Left: CT. Right: PSMA PET, same axial level, 18F-PSMA tracer. Slice 236 of 438. PET matrix 200×200, 4.1 mm in-plane voxel size.
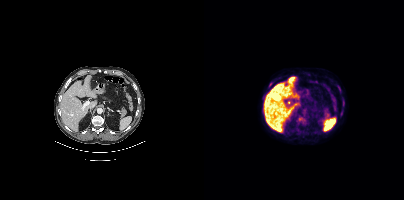
Coordinates are pixels of the whole 404×200 image, on the PET (right) panel. Small PSMA-avid foci (2 to 4 PET voxels across) near (center x, center y): (344, 106) / (269, 84).